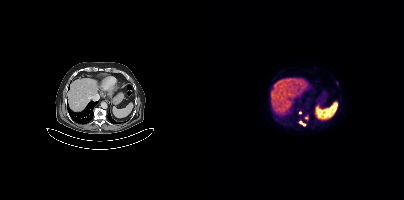
{"modality":"PSMA PET/CT","view":"axial","tracer":"18F-PSMA","image_size":[404,200],"boxes_on":"pet_panel","coord_format":"x0,y0,x1,y1","lesion_bboxes":[],"small_foci_centers":[[299,112],[304,124],[300,122]]}